modality: PSMA PET/CT | tracer: [68Ga]Ga-PSMA-11 | view: axial | PET matrix: 256×256
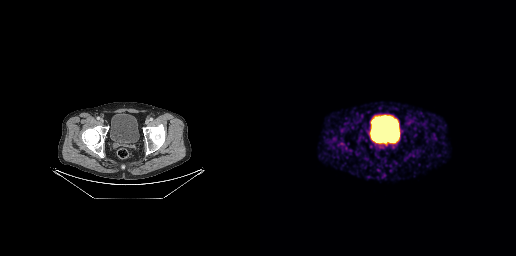
Only PSMA-avid lesion pieces thinner than 2 PET voxels on this slice (not listed).